modality: PSMA PET/CT | tracer: 18F-PSMA | view: axial
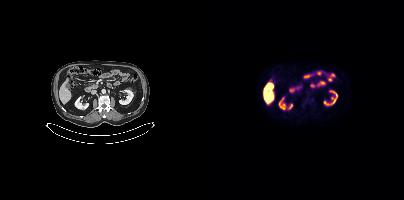
No tumor lesions annotated on this slice.